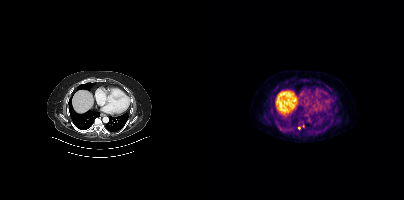
Technique: Paired axial CT (left) and PSMA PET (right), 18F tracer. slice 293 of 438. PET matrix 200×200, 4.1 mm in-plane voxel size.
Findings: Only PSMA-avid lesion pieces thinner than 2 PET voxels on this slice (not listed).